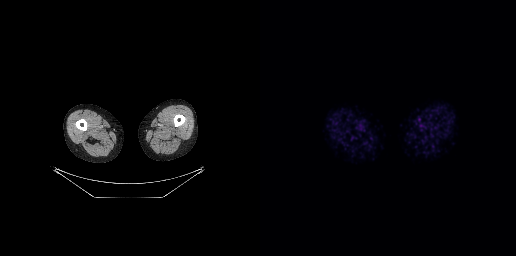
{"modality":"PSMA PET/CT","view":"axial","tracer":"68Ga","image_size":[516,256],"boxes_on":"pet_panel","coord_format":"x0,y0,x1,y1","psma_avid_lesions":false}